modality: PSMA PET/CT | tracer: [18F]PSMA-1007 | view: axial | PET matrix: 200×200
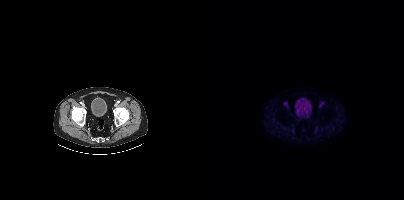
Negative for PSMA-avid disease on this slice.